Paired axial CT (left) and PSMA PET (right), [18F]PSMA-1007 tracer.
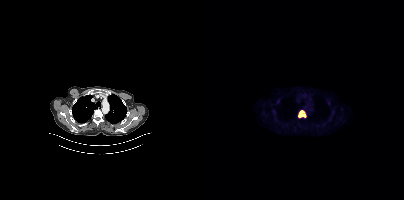
Coordinates are pixels of the whole 404×200 image, on the PET (right) panel. PSMA-avid tumor lesion bounding box (x0,y0,x1,y1): [298,110,306,117].